Left: CT. Right: PSMA PET, same axial level, 18F-PSMA tracer. Slice position z = -360 mm.
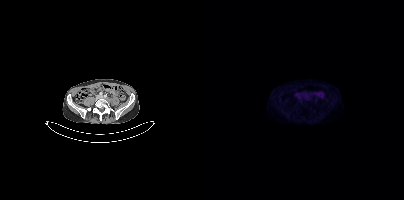
This slice has no annotated PSMA-avid lesion.